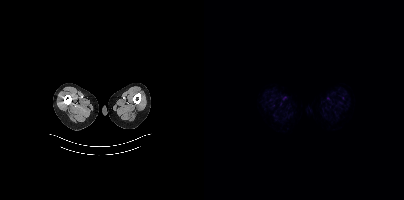
Technique: Left: CT. Right: PSMA PET, same axial level, 18F-PSMA tracer. slice 13 of 401.
Findings: Negative for PSMA-avid disease on this slice.